modality: PSMA PET/CT | tracer: [68Ga]Ga-PSMA-11 | view: axial
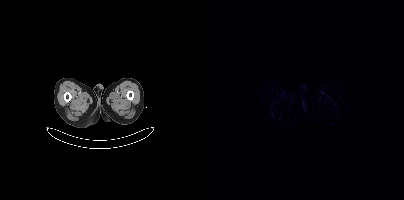
No tumor lesions annotated on this slice.